Paired axial CT (left) and PSMA PET (right), 18F-PSMA tracer. Acquired on Siemens Biograph mCT Flow 20. PET matrix 200×200, 4.1 mm in-plane voxel size.
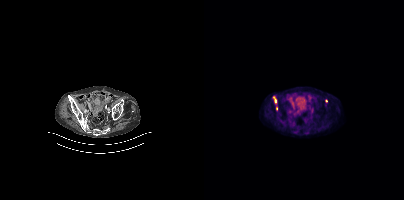
Coordinates are pixels of the whole 404×200 image, on the PET (right) panel. (showing 1 of 2 foci) PSMA-avid tumor lesion bounding box (x1, y1, x2, y2): x1=273 y1=97 x2=276 y2=102.